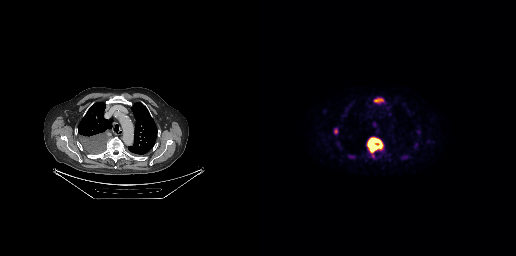
{"image_size":[516,256],"boxes_on":"pet_panel","coord_format":"x0,y0,x1,y1","lesion_bboxes":[[367,137,383,152],[374,98,383,102],[334,128,337,133]],"modality":"PSMA PET/CT","view":"axial","tracer":"[18F]PSMA-1007"}